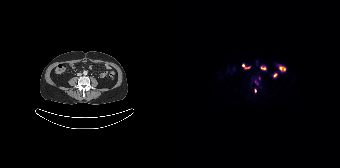
Findings: Coordinates are pixels of the whole 340×168 image, on the PET (right) panel. Small PSMA-avid foci (2 to 4 PET voxels across) near (center x, center y): (255, 90) | (256, 82).
- Two-panel axial: CT | PSMA PET, 18F-PSMA tracer
- acquired on Siemens Biograph 64-4R TruePoint